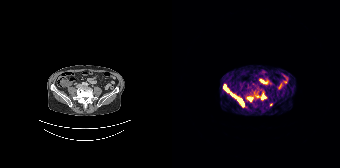
{"image_size":[340,168],"boxes_on":"pet_panel","coord_format":"x0,y0,x1,y1","lesion_bboxes":[[237,98,243,106],[224,85,229,91]],"small_foci_centers":[[249,99],[263,97],[231,94]],"modality":"PSMA PET/CT","view":"axial","tracer":"68Ga"}